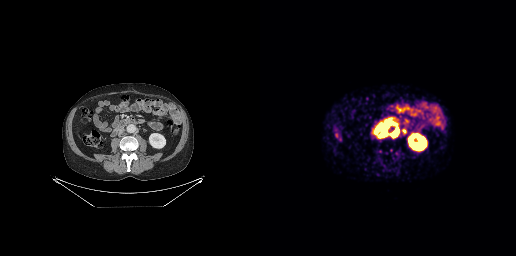
{"image_size":[516,256],"boxes_on":"pet_panel","coord_format":"x0,y0,x1,y1","lesion_bboxes":[[378,125,387,137],[392,128,398,137]],"modality":"PSMA PET/CT","view":"axial","tracer":"68Ga"}